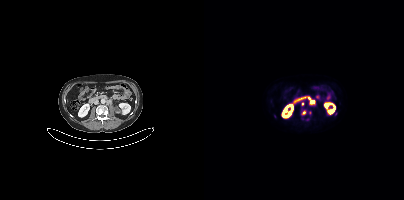
Technique: Left: CT. Right: PSMA PET, same axial level, 18F-PSMA tracer. acquired on Siemens Biograph mCT Flow 20. slice position z = 116 mm. PET matrix 200×200, 4.1 mm in-plane voxel size.
Findings: Coordinates are pixels of the whole 404×200 image, on the PET (right) panel. PSMA-avid tumor lesion bounding box (x0, y0)-(x1, y1): (310, 101)-(314, 103). Small PSMA-avid foci (2 to 4 PET voxels across) near (center x, center y): (302, 103) / (304, 112).